Head region blanked for anonymization (face removed).
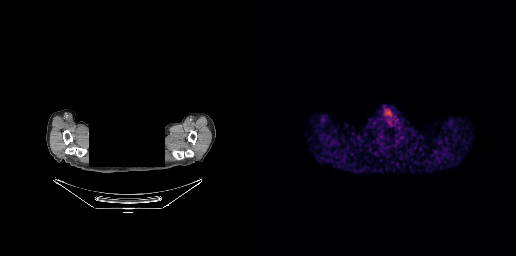
Negative for PSMA-avid disease on this slice.